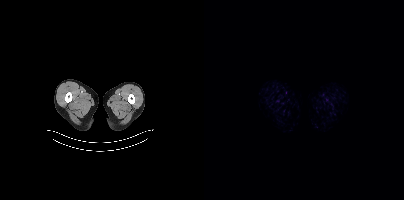
No PSMA-avid tumor lesions on this slice.
modality: PSMA PET/CT | tracer: [18F]PSMA-1007 | view: axial | PET matrix: 200×200